modality: PSMA PET/CT | tracer: 68Ga | view: axial | PET matrix: 168×168
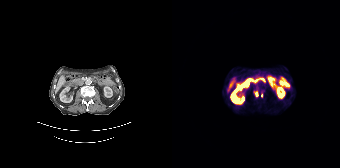
Coordinates are pixels of the whole 340×168 image, on the PET (right) panel. (showing 1 of 2 foci) PSMA-avid tumor lesion bounding box (x0, y0)-(x1, y1): (256, 92)-(257, 96).